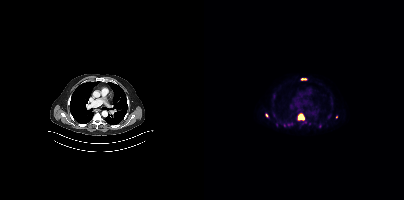
Two-panel axial: CT | PSMA PET, 18F tracer. Slice position z = -328 mm. PET matrix 200×200, 4.1 mm in-plane voxel size.
Coordinates are pixels of the whole 404×200 image, on the PET (right) panel. PSMA-avid tumor lesion bounding boxes:
| # | x0 | y0 | x1 | y1 |
|---|---|---|---|---|
| 1 | 297 | 113 | 304 | 120 |
| 2 | 300 | 78 | 307 | 80 |
| 3 | 265 | 113 | 268 | 117 |
Small PSMA-avid focus (2 to 4 PET voxels across) near (center x, center y): (336, 116).